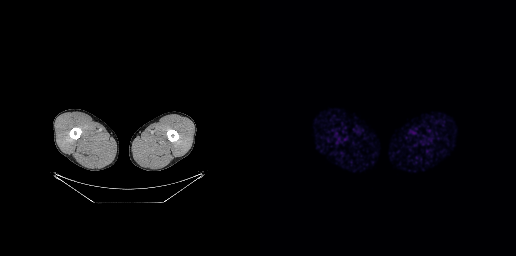
{"modality":"PSMA PET/CT","view":"axial","tracer":"[18F]PSMA-1007","image_size":[516,256],"boxes_on":"pet_panel","coord_format":"x0,y0,x1,y1","psma_avid_lesions":false}